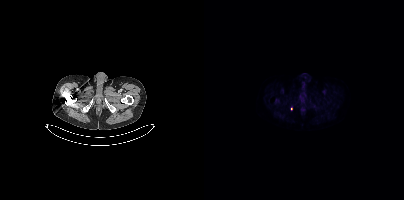
Coordinates are pixels of the whole 404×200 image, on the PET (right) panel. Small PSMA-avid focus (2 to 4 PET voxels across) near (center x, center y): (291, 109).